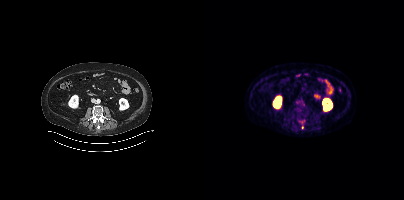
Only PSMA-avid lesion pieces thinner than 2 PET voxels on this slice (not listed). Two-panel axial: CT | PSMA PET, [18F]PSMA-1007 tracer. Slice 186 of 429.